Paired axial CT (left) and PSMA PET (right), 18F-PSMA tracer. Slice position z = -482 mm. PET matrix 200×200, 4.1 mm in-plane voxel size.
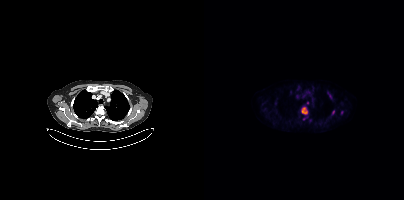
Coordinates are pixels of the whole 404×200 image, on the PET (right) panel. PSMA-avid tumor lesion bounding boxes (x0, y0)-(x1, y1): (301, 107)-(307, 114) | (329, 94)-(331, 98). Small PSMA-avid foci (2 to 4 PET voxels across) near (center x, center y): (333, 112) | (307, 102) | (341, 112).